modality: PSMA PET/CT | tracer: [18F]PSMA-1007 | view: axial | PET matrix: 200×200
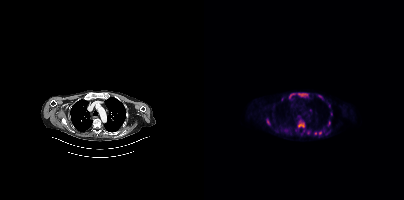
Coordinates are pixels of the whole 404×200 image, on the PET (right) panel. (showing 13 of 14 foci) PSMA-avid tumor lesion bounding boxes (x0,y0,x1,y1): [298,119,305,128], [297,93,308,97], [288,93,293,99], [315,131,322,135], [328,120,330,126], [267,119,269,124], [318,95,322,99]. Small PSMA-avid foci (2 to 4 PET voxels across) near (center x, center y): (308, 132), (310, 110), (331, 113), (282, 99), (303, 130), (326, 133).